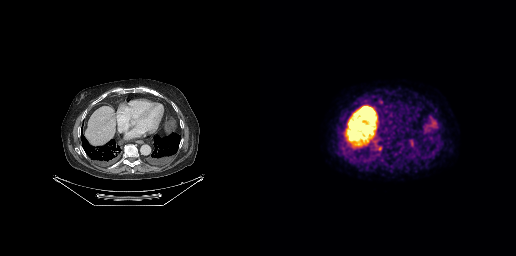
modality: PSMA PET/CT | tracer: 18F-PSMA | view: axial
Coordinates are pixels of the whole 516×256 image, on the PET (right) panel. PSMA-avid tumor lesion bounding boxes (x1, y1, x2, y2): x1=428 y1=116 x2=437 y2=128; x1=375 y1=145 x2=382 y2=151; x1=410 y1=140 x2=413 y2=144.